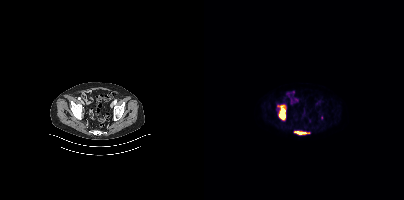
{"modality":"PSMA PET/CT","view":"axial","tracer":"18F-PSMA","image_size":[404,200],"boxes_on":"pet_panel","coord_format":"x0,y0,x1,y1","lesion_bboxes":[[279,105,285,119],[294,131,309,134]]}